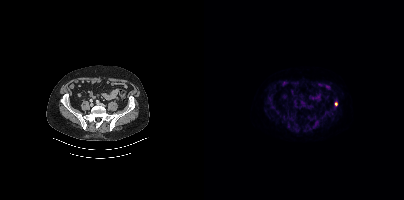
Coordinates are pixels of the whole 404×200 image, on the PET (right) panel. PSMA-avid tumor lesion bounding boxes (x0, y0)-(x1, y1): (266, 99)-(274, 108); (326, 109)-(331, 115); (313, 120)-(318, 127). Small PSMA-avid foci (2 to 4 PET voxels across) near (center x, center y): (277, 111); (336, 103); (300, 107); (333, 98).